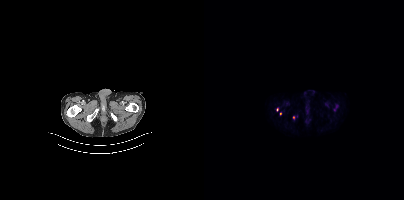
modality: PSMA PET/CT | tracer: [18F]PSMA-1007 | view: axial
Coordinates are pixels of the whole 404×200 image, on the PET (right) panel. (showing 1 of 3 foci) Small PSMA-avid focus (2 to 4 PET voxels across) near (center x, center y): (280, 113).